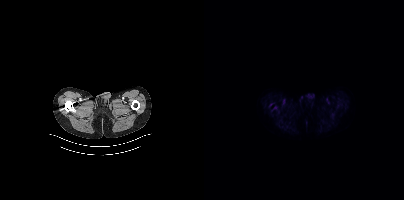
{"modality":"PSMA PET/CT","view":"axial","tracer":"[18F]PSMA-1007","image_size":[404,200],"boxes_on":"pet_panel","coord_format":"x0,y0,x1,y1","psma_avid_lesions":false}